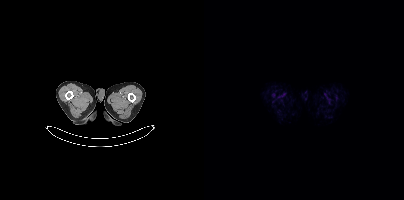
modality: PSMA PET/CT | tracer: [18F]PSMA-1007 | view: axial
Negative for PSMA-avid disease on this slice.